modality: PSMA PET/CT | tracer: [18F]PSMA-1007 | view: axial | PET matrix: 200×200
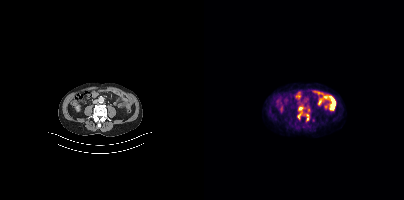
Coordinates are pixels of the whole 404×200 image, on the PET (right) panel. PSMA-avid tumor lesion bounding boxes (x0, y0)-(x1, y1): (298, 107)-(302, 110) / (306, 114)-(308, 120) / (298, 113)-(301, 118).